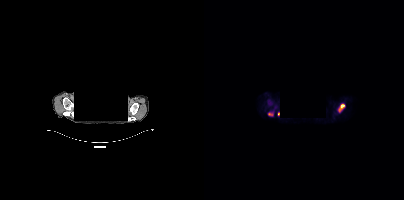
modality: PSMA PET/CT | tracer: [18F]PSMA-1007 | view: axial | PET matrix: 200×200 | de-identification: privacy mask over head
Coordinates are pixels of the whole 404×200 image, on the PET (right) panel. PSMA-avid tumor lesion bounding boxes (x1, y1, x2, y2): x1=338 y1=104 x2=344 y2=111 / x1=268 y1=112 x2=273 y2=115. Small PSMA-avid focus (2 to 4 PET voxels across) near (center x, center y): (278, 113).